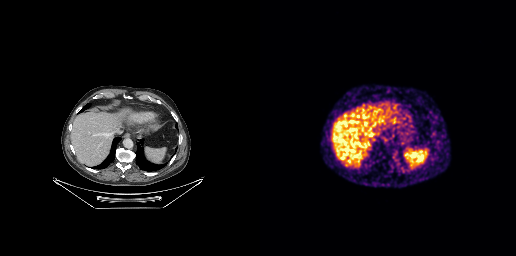
This slice has no annotated PSMA-avid lesion.